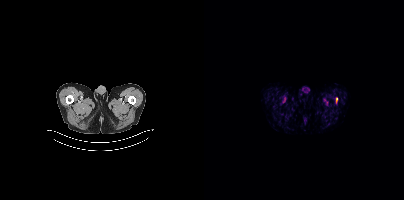
Technique: Paired axial CT (left) and PSMA PET (right), 18F tracer. acquired on Siemens Biograph mCT Flow 20. slice position z = -1782 mm.
Findings: Coordinates are pixels of the whole 404×200 image, on the PET (right) panel. PSMA-avid tumor lesion bounding box (x0,y0,x1,y1): [336,98,337,102].